Technique: Paired axial CT (left) and PSMA PET (right), 18F-PSMA tracer. PET matrix 200×200, 4.1 mm in-plane voxel size.
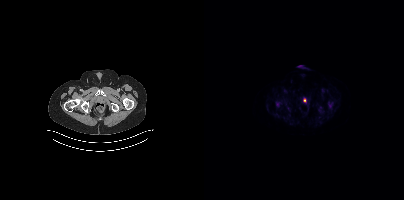
Findings: No tumor lesions annotated on this slice.